modality: PSMA PET/CT | tracer: 18F-PSMA | view: axial
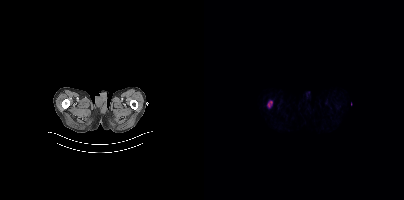
Coordinates are pixels of the whole 404×200 image, on the PET (right) panel. PSMA-avid tumor lesion bounding box (x1, y1, x2, y2): x1=268 y1=101 x2=272 y2=107.